Technique: Two-panel axial: CT | PSMA PET, [68Ga]Ga-PSMA-11 tracer. acquired on Siemens Biograph mCT Flow 20. PET matrix 200×200, 4.1 mm in-plane voxel size.
Note: An anonymization step blacked out a rectangle over the head in this scan.
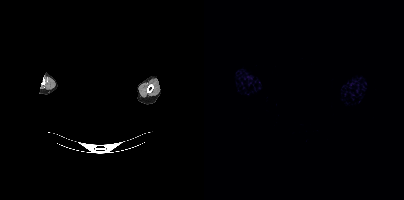
Findings: No tumor lesions annotated on this slice.